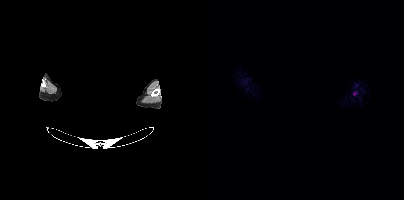
Technique: Paired axial CT (left) and PSMA PET (right), 18F tracer. acquired on Siemens Biograph mCT Flow 20.
Note: The head region is masked for de-identification.
Findings: This slice has no annotated PSMA-avid lesion.